Technique: Left: CT. Right: PSMA PET, same axial level, [18F]PSMA-1007 tracer. acquired on Siemens Biograph mCT Flow 20.
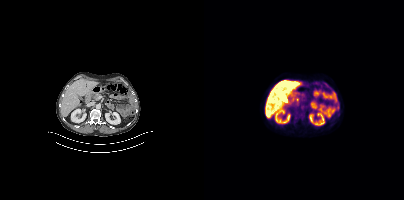
Findings: No tumor lesions annotated on this slice.